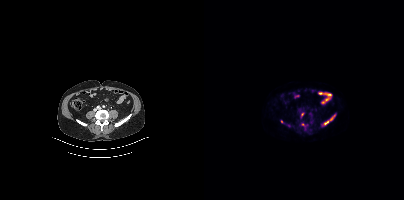
Paired axial CT (left) and PSMA PET (right), 18F-PSMA tracer. Acquired on Siemens Biograph mCT Flow 20. Slice position z = -136 mm.
Coordinates are pixels of the whole 404×200 image, on the PET (right) panel. PSMA-avid tumor lesion bounding boxes (partial; 4 more foci not listed):
| # | x0 | y0 | x1 | y1 |
|---|---|---|---|---|
| 1 | 324 | 121 | 328 | 124 |
Small PSMA-avid focus (2 to 4 PET voxels across) near (center x, center y): (331, 118).